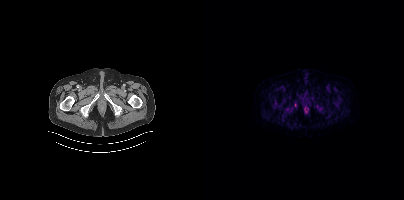
Two-panel axial: CT | PSMA PET, [18F]PSMA-1007 tracer. Acquired on Siemens Biograph mCT Flow 20. PET matrix 200×200, 4.1 mm in-plane voxel size. Negative for PSMA-avid disease on this slice.